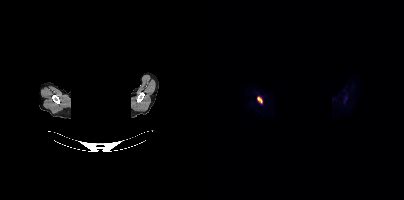
{"modality":"PSMA PET/CT","view":"axial","tracer":"[18F]PSMA-1007","image_size":[404,200],"boxes_on":"pet_panel","coord_format":"x0,y0,x1,y1","lesion_bboxes":[[257,96,262,103]],"de-identification":"head region blanked (face removed)"}